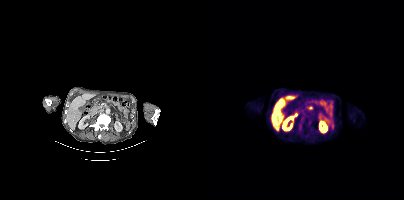
Paired axial CT (left) and PSMA PET (right), 18F tracer. Coordinates are pixels of the whole 404×200 image, on the PET (right) panel. PSMA-avid tumor lesion bounding box (x1, y1, x2, y2): x1=301 y1=115 x2=304 y2=122.